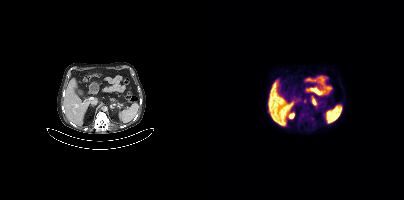
{"modality":"PSMA PET/CT","view":"axial","tracer":"18F","image_size":[404,200],"boxes_on":"pet_panel","coord_format":"x0,y0,x1,y1","partial":true,"lesion_bboxes":[],"small_foci_centers":[[299,120],[302,116],[304,101]]}